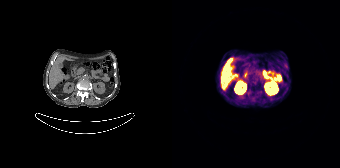
No PSMA-avid tumor lesions on this slice. Paired axial CT (left) and PSMA PET (right), 68Ga tracer. Slice position z = -984 mm. PET matrix 168×168, 4.1 mm in-plane voxel size.